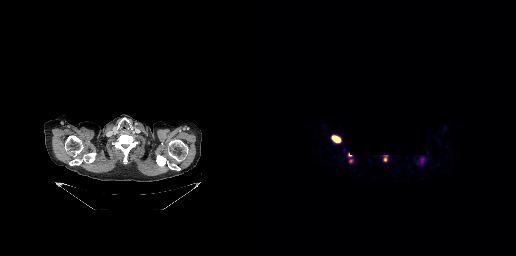
modality: PSMA PET/CT | tracer: 68Ga-PSMA | view: axial | redaction: black rectangle is a privacy mask
Coordinates are pixels of the whole 516×256 image, on the PET (right) panel. PSMA-avid tumor lesion bounding box (x0,y0,x1,y1): [332,136,340,142]. Small PSMA-avid foci (2 to 4 PET voxels across) near (center x, center y): (349, 154), (385, 159), (350, 160).